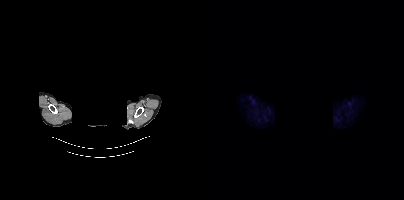
- Two-panel axial: CT | PSMA PET, 18F-PSMA tracer
- acquired on Siemens Biograph mCT Flow 20
- the head region is masked for de-identification
Findings: No tumor lesions annotated on this slice.